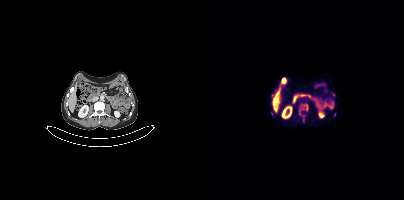
Coordinates are pixels of the whole 404×200 image, on the PET (right) panel. (showing 2 of 4 foci) PSMA-avid tumor lesion bounding box (x0,y0,x1,y1): [299,103,308,115]. Small PSMA-avid focus (2 to 4 PET voxels across) near (center x, center y): (303, 116).